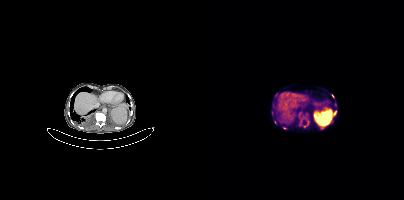
{"modality":"PSMA PET/CT","view":"axial","tracer":"68Ga-PSMA","image_size":[404,200],"boxes_on":"pet_panel","coord_format":"x0,y0,x1,y1","partial":true,"lesion_bboxes":[],"small_foci_centers":[[284,128],[335,111],[332,96],[275,122]]}